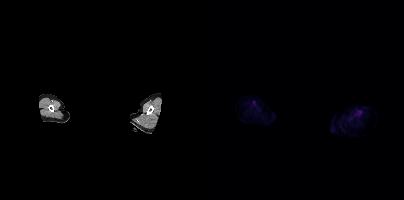
{"modality":"PSMA PET/CT","view":"axial","tracer":"18F-PSMA","image_size":[404,200],"boxes_on":"pet_panel","coord_format":"x0,y0,x1,y1","de-identification":"head region blanked (face removed)","psma_avid_lesions":false}